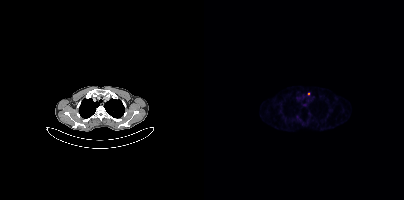
Technique: Two-panel axial: CT | PSMA PET, 68Ga-PSMA tracer.
Findings: Coordinates are pixels of the whole 404×200 image, on the PET (right) panel. Small PSMA-avid focus (2 to 4 PET voxels across) near (center x, center y): (308, 93).